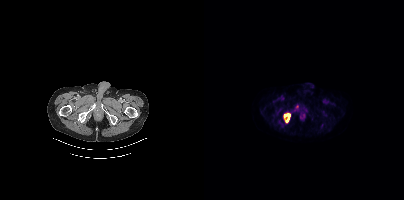
modality: PSMA PET/CT | tracer: 18F | view: axial
Coordinates are pixels of the whole 404×200 image, on the PET (right) panel. (showing 1 of 2 foci) PSMA-avid tumor lesion bounding box (x0,y0,x1,y1): [284,114,290,122].